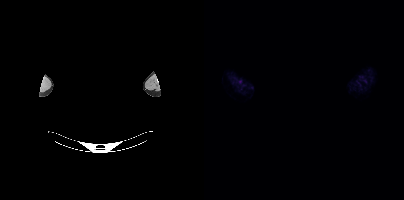
- head region blanked for anonymization (face removed)
- Two-panel axial: CT | PSMA PET, 18F-PSMA tracer
- slice position z = -788 mm
Findings: Negative for PSMA-avid disease on this slice.